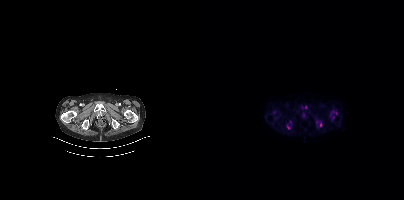
{"modality":"PSMA PET/CT","view":"axial","tracer":"18F","image_size":[404,200],"boxes_on":"pet_panel","coord_format":"x0,y0,x1,y1","partial":true,"lesion_bboxes":[[330,112,336,119],[319,122,322,126],[287,125,290,129]],"small_foci_centers":[[306,107],[317,122]]}